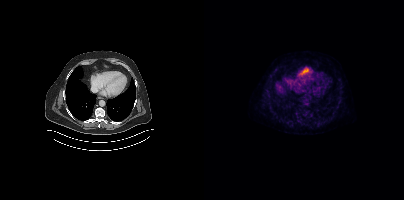
- Two-panel axial: CT | PSMA PET, [18F]PSMA-1007 tracer
Findings: Only PSMA-avid lesion pieces thinner than 2 PET voxels on this slice (not listed).